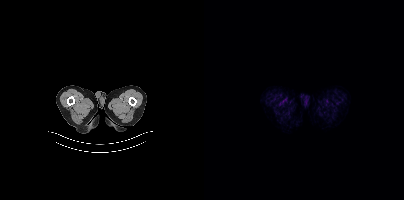
Paired axial CT (left) and PSMA PET (right), [18F]PSMA-1007 tracer. Slice position z = -852 mm. No tumor lesions annotated on this slice.